Paired axial CT (left) and PSMA PET (right), 18F tracer.
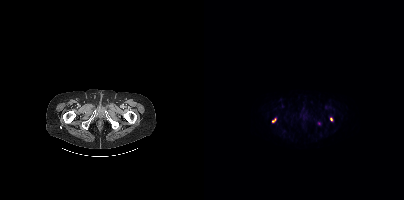
Coordinates are pixels of the whole 404×200 image, on the PET (right) panel. PSMA-avid tumor lesion bounding box (x0, y0)-(x1, y1): (272, 118)-(275, 122). Small PSMA-avid focus (2 to 4 PET voxels across) near (center x, center y): (331, 119).